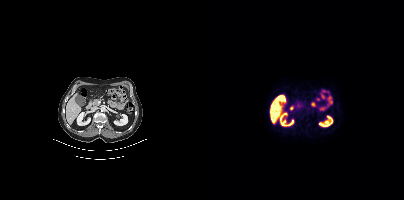
This slice has no annotated PSMA-avid lesion.
modality: PSMA PET/CT | tracer: [18F]PSMA-1007 | view: axial | PET matrix: 200×200